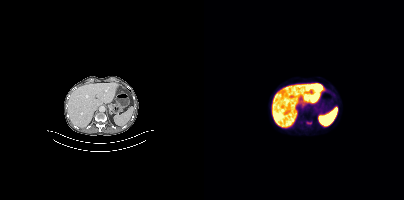
Coordinates are pixels of the whole 404×200 image, on the PET (right) panel. PSMA-avid tumor lesion bounding box (x0,y0,x1,y1): [307,122,311,123].